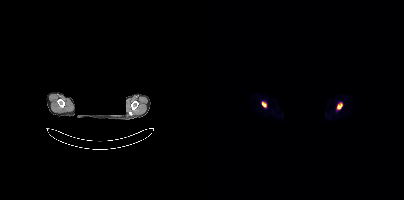
{"modality":"PSMA PET/CT","view":"axial","tracer":"68Ga","image_size":[404,200],"boxes_on":"pet_panel","coord_format":"x0,y0,x1,y1","redaction":"head region blanked (face removed)","lesion_bboxes":[[337,103,342,109],[262,102,265,106]]}